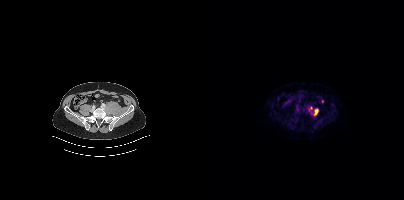
Paired axial CT (left) and PSMA PET (right), 18F tracer. PET matrix 200×200, 4.1 mm in-plane voxel size. Coordinates are pixels of the whole 404×200 image, on the PET (right) panel. (showing 2 of 3 foci) PSMA-avid tumor lesion bounding box (x1, y1, x2, y2): x1=313 y1=108 x2=318 y2=115. Small PSMA-avid focus (2 to 4 PET voxels across) near (center x, center y): (310, 108).